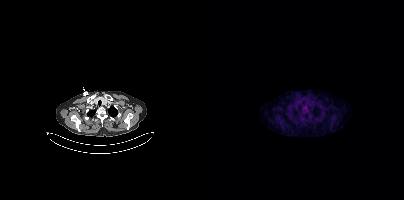
{"modality":"PSMA PET/CT","view":"axial","tracer":"18F-PSMA","image_size":[404,200],"boxes_on":"pet_panel","coord_format":"x0,y0,x1,y1","psma_avid_lesions":false}